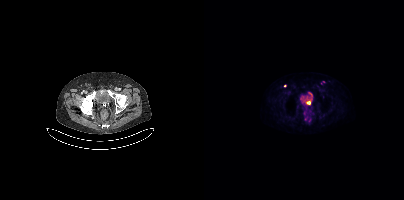
{"modality":"PSMA PET/CT","view":"axial","tracer":"18F","image_size":[404,200],"boxes_on":"pet_panel","coord_format":"x0,y0,x1,y1","lesion_bboxes":[],"small_foci_centers":[[285,85],[323,81]]}